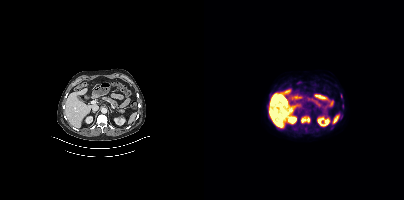
Paired axial CT (left) and PSMA PET (right), [18F]PSMA-1007 tracer. Acquired on Siemens Biograph mCT Flow 20. Coordinates are pixels of the whole 404×200 image, on the PET (right) panel. PSMA-avid tumor lesion bounding box (x0,y0,x1,y1): [301,115,310,123]. Small PSMA-avid foci (2 to 4 PET voxels across) near (center x, center y): (306, 131), (341, 95), (342, 107).